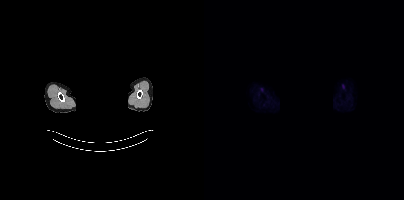
Paired axial CT (left) and PSMA PET (right), 18F-PSMA tracer. Acquired on Siemens Biograph mCT Flow 20. Facial anatomy redacted by setting a rectangular region of the head to black. No PSMA-avid tumor lesions on this slice.